modality: PSMA PET/CT | tracer: 18F | view: axial
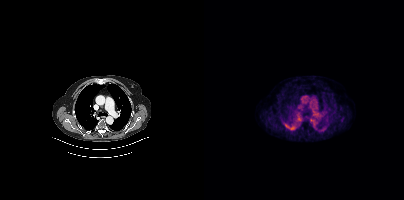
No tumor lesions annotated on this slice.